Left: CT. Right: PSMA PET, same axial level, 18F-PSMA tracer. Slice 171 of 401.
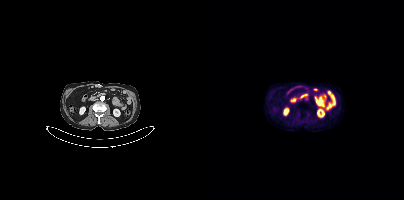
This slice has no annotated PSMA-avid lesion.